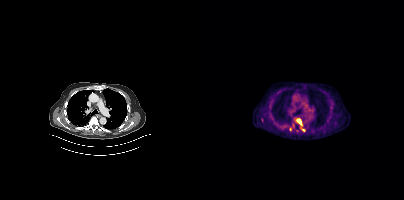
- Left: CT. Right: PSMA PET, same axial level, 18F-PSMA tracer
- acquired on Siemens Biograph mCT Flow 20
- PET matrix 200×200, 4.1 mm in-plane voxel size
Findings: Coordinates are pixels of the whole 404×200 image, on the PET (right) panel. (showing 2 of 3 foci) PSMA-avid tumor lesion bounding box (x1, y1, x2, y2): x1=297 y1=119 x2=301 y2=124. Small PSMA-avid focus (2 to 4 PET voxels across) near (center x, center y): (303, 130).